modality: PSMA PET/CT | tracer: 18F-PSMA | view: axial | PET matrix: 200×200
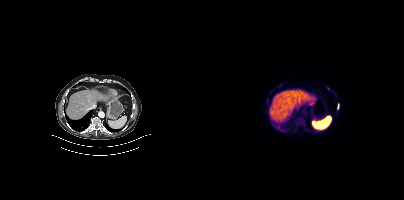
Coordinates are pixels of the whole 404×200 image, on the PET (right) panel. PSMA-avid tumor lesion bounding box (x1, y1, x2, y2): x1=337 y1=104 x2=339 y2=108. Small PSMA-avid focus (2 to 4 PET voxels across) near (center x, center y): (328, 88).